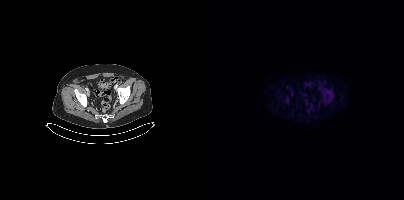
modality: PSMA PET/CT | tracer: [18F]PSMA-1007 | view: axial | PET matrix: 200×200
This slice has no annotated PSMA-avid lesion.